Technique: Paired axial CT (left) and PSMA PET (right), 18F-PSMA tracer.
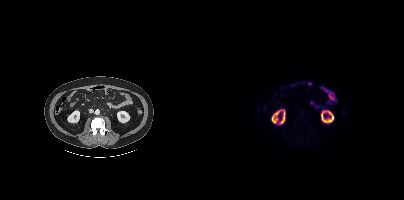
Findings: Negative for PSMA-avid disease on this slice.